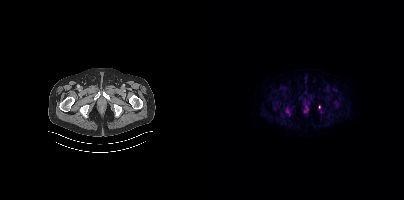
modality: PSMA PET/CT | tracer: 18F | view: axial | PET matrix: 200×200
Coordinates are pixels of the whole 404×200 image, on the PET (right) panel. Small PSMA-avid focus (2 to 4 PET voxels across) near (center x, center y): (319, 107).